Paired axial CT (left) and PSMA PET (right), 18F-PSMA tracer. PET matrix 200×200, 4.1 mm in-plane voxel size.
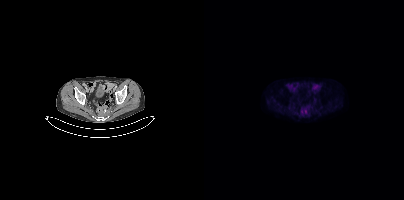
Coordinates are pixels of the whole 404×200 image, on the PET (right) panel. Small PSMA-avid foci (2 to 4 PET voxels across) near (center x, center y): (305, 111), (301, 111).